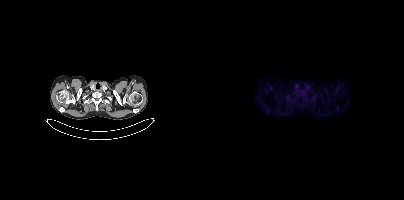
No PSMA-avid tumor lesions on this slice.